- face de-identified by blanking a block of the head
- Two-panel axial: CT | PSMA PET, [18F]PSMA-1007 tracer
- acquired on Siemens Biograph mCT Flow 20
- slice 414 of 462
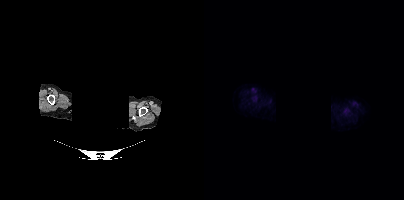
Findings: Negative for PSMA-avid disease on this slice.